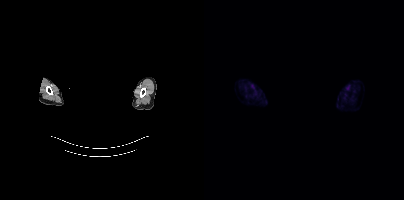
Findings: No PSMA-avid tumor lesions on this slice.
Technique: Two-panel axial: CT | PSMA PET, 18F tracer. acquired on Siemens Biograph mCT Flow 20. slice 411 of 442. PET matrix 200×200, 4.1 mm in-plane voxel size.
Note: Head region blanked for anonymization (face removed).